Technique: Two-panel axial: CT | PSMA PET, 18F-PSMA tracer. acquired on Siemens Biograph mCT Flow 20. slice 281 of 383.
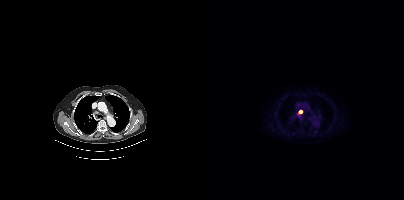
Findings: Coordinates are pixels of the whole 404×200 image, on the PET (right) panel. PSMA-avid tumor lesion bounding box (x1, y1, x2, y2): x1=297 y1=110 x2=302 y2=115.